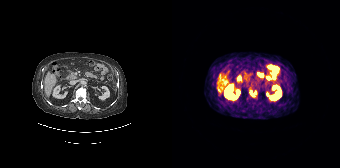
Technique: Two-panel axial: CT | PSMA PET, [68Ga]Ga-PSMA-11 tracer. slice 74 of 165. PET matrix 168×168, 4.1 mm in-plane voxel size.
Findings: Coordinates are pixels of the whole 340×168 image, on the PET (right) panel. PSMA-avid tumor lesion bounding box (x1, y1, x2, y2): x1=250 y1=91 x2=256 y2=96.